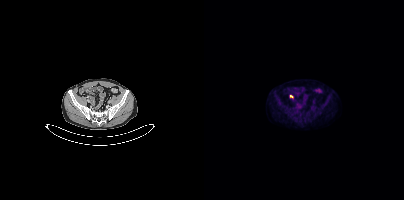
- Two-panel axial: CT | PSMA PET, [18F]PSMA-1007 tracer
Findings: Coordinates are pixels of the whole 404×200 image, on the PET (right) panel. Small PSMA-avid focus (2 to 4 PET voxels across) near (center x, center y): (291, 96).